Paired axial CT (left) and PSMA PET (right), 18F-PSMA tracer. Acquired on GE Discovery 690. Slice 71 of 263.
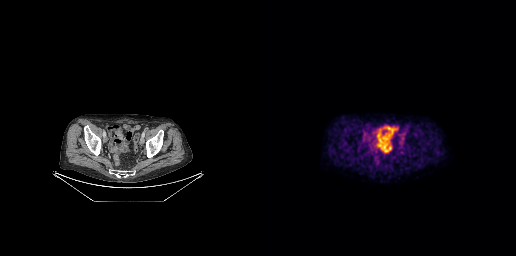
No tumor lesions annotated on this slice.